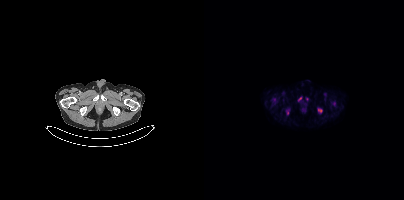
Two-panel axial: CT | PSMA PET, [18F]PSMA-1007 tracer. Acquired on Siemens Biograph mCT Flow 20. PET matrix 200×200, 4.1 mm in-plane voxel size. Coordinates are pixels of the whole 404×200 image, on the PET (right) panel. (showing 3 of 4 foci) Small PSMA-avid foci (2 to 4 PET voxels across) near (center x, center y): (319, 110) / (300, 98) / (287, 112).